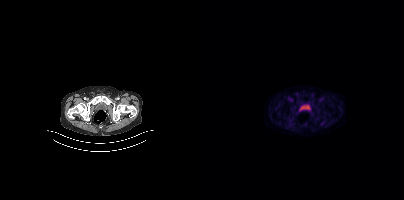
Negative for PSMA-avid disease on this slice. Left: CT. Right: PSMA PET, same axial level, [18F]PSMA-1007 tracer. Slice 49 of 356.